Paired axial CT (left) and PSMA PET (right), 18F-PSMA tracer. Slice 149 of 421. PET matrix 200×200, 4.1 mm in-plane voxel size.
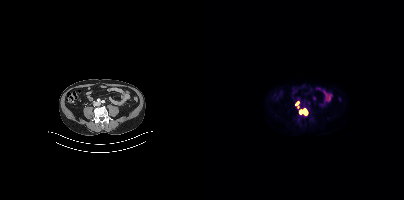
Coordinates are pixels of the whole 404×200 image, on the PET (right) panel. PSMA-avid tumor lesion bounding boxes:
| # | x0 | y0 | x1 | y1 |
|---|---|---|---|---|
| 1 | 299 | 109 | 307 | 114 |
| 2 | 296 | 102 | 298 | 107 |